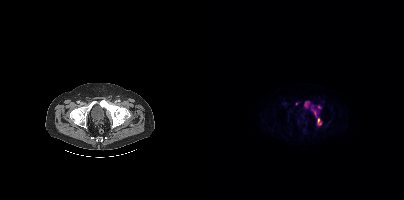
Technique: Two-panel axial: CT | PSMA PET, [18F]PSMA-1007 tracer. acquired on Siemens Biograph mCT Flow 20. slice position z = -1468 mm. PET matrix 200×200, 4.1 mm in-plane voxel size.
Findings: Coordinates are pixels of the whole 404×200 image, on the PET (right) panel. PSMA-avid tumor lesion bounding boxes (x1, y1, x2, y2): x1=317 y1=118 x2=321 y2=125 / x1=304 y1=102 x2=309 y2=107 / x1=312 y1=109 x2=316 y2=116. Small PSMA-avid foci (2 to 4 PET voxels across) near (center x, center y): (319, 107) / (296, 103).